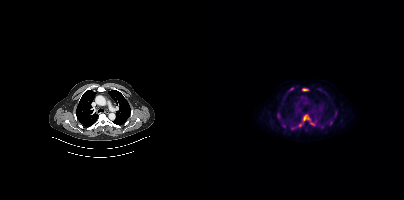
{"modality":"PSMA PET/CT","view":"axial","tracer":"18F-PSMA","image_size":[404,200],"boxes_on":"pet_panel","coord_format":"x0,y0,x1,y1","lesion_bboxes":[[298,115,309,127],[311,120,316,125],[302,88,308,90],[319,125,323,128],[282,124,285,128],[289,87,293,90],[335,111,337,115],[277,113,279,117]],"small_foci_centers":[[331,122],[292,128],[306,127]]}